Two-panel axial: CT | PSMA PET, 18F tracer. Slice position z = -246 mm.
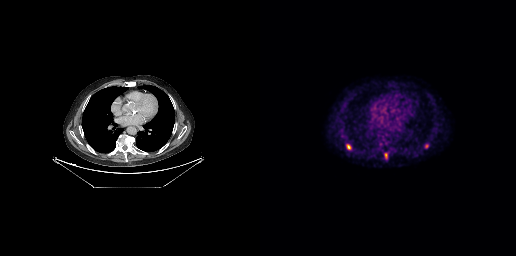
Coordinates are pixels of the whole 516×256 image, on the PET (right) panel. PSMA-avid tumor lesion bounding boxes:
| # | x0 | y0 | x1 | y1 |
|---|---|---|---|---|
| 1 | 346 | 144 | 351 | 149 |
Small PSMA-avid foci (2 to 4 PET voxels across) near (center x, center y): (426, 146); (385, 155).